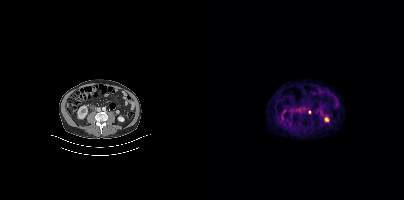
Coordinates are pixels of the whole 404×200 image, on the PET (right) panel. Small PSMA-avid focus (2 to 4 PET voxels across) near (center x, center y): (309, 112).